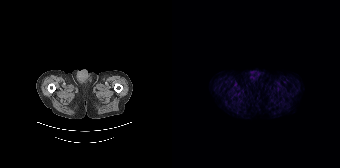
modality: PSMA PET/CT | tracer: [68Ga]Ga-PSMA-11 | view: axial | PET matrix: 168×168
No tumor lesions annotated on this slice.